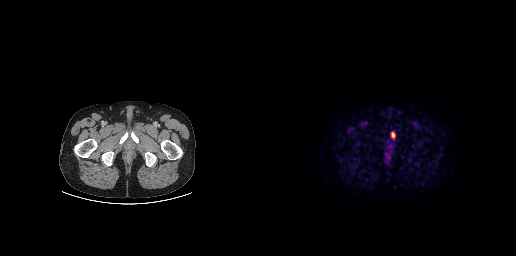
Findings: Coordinates are pixels of the whole 516×256 image, on the PET (right) panel. PSMA-avid tumor lesion bounding box (x1, y1, x2, y2): x1=391 y1=132 x2=395 y2=138.
Technique: Two-panel axial: CT | PSMA PET, 18F tracer. slice 34 of 263. PET matrix 256×256, 2.7 mm in-plane voxel size.